Technique: Two-panel axial: CT | PSMA PET, [18F]PSMA-1007 tracer. acquired on Siemens Biograph mCT Flow 20. PET matrix 200×200, 4.1 mm in-plane voxel size.
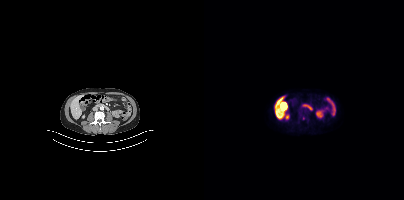
Findings: This slice has no annotated PSMA-avid lesion.